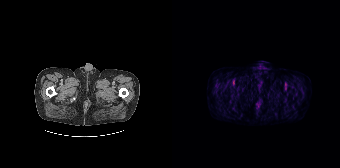
Findings: Negative for PSMA-avid disease on this slice.
Technique: Left: CT. Right: PSMA PET, same axial level, [18F]PSMA-1007 tracer. slice position z = -1336 mm.